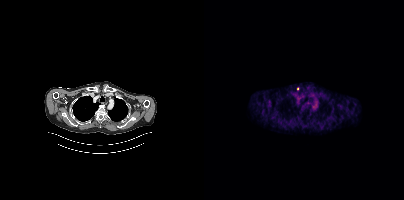
Left: CT. Right: PSMA PET, same axial level, [18F]PSMA-1007 tracer. Coordinates are pixels of the whole 404×200 image, on the PET (right) panel. Small PSMA-avid focus (2 to 4 PET voxels across) near (center x, center y): (297, 88).